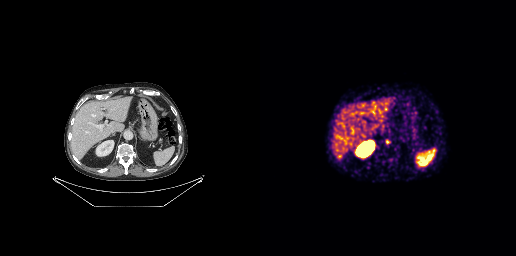
Technique: Left: CT. Right: PSMA PET, same axial level, 68Ga-PSMA tracer. slice position z = -517 mm. PET matrix 256×256, 2.7 mm in-plane voxel size.
Findings: Coordinates are pixels of the whole 516×256 image, on the PET (right) panel. PSMA-avid tumor lesion bounding box (x1, y1, x2, y2): x1=386 y1=139 x2=390 y2=144.